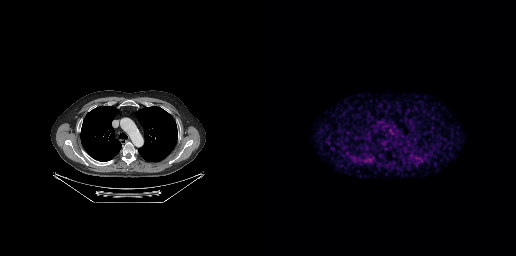
{"modality":"PSMA PET/CT","view":"axial","tracer":"68Ga-PSMA","image_size":[516,256],"boxes_on":"pet_panel","coord_format":"x0,y0,x1,y1","psma_avid_lesions":false}